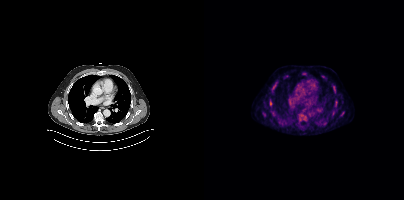
Technique: Two-panel axial: CT | PSMA PET, [18F]PSMA-1007 tracer. slice 319 of 454.
Findings: Coordinates are pixels of the whole 404×200 image, on the PET (right) panel. (showing 3 of 5 foci) PSMA-avid tumor lesion bounding box (x0,y0,x1,y1): [270,101,271,105]. Small PSMA-avid foci (2 to 4 PET voxels across) near (center x, center y): (275, 85); (334, 91).